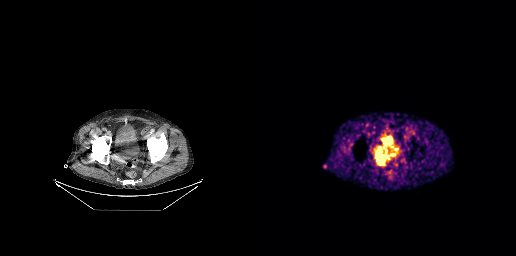
- Left: CT. Right: PSMA PET, same axial level, [68Ga]Ga-PSMA-11 tracer
- acquired on GE Discovery 690
- slice 72 of 263
Findings: Coordinates are pixels of the whole 516×256 image, on the PET (right) panel. PSMA-avid tumor lesion bounding box (x1, y1, x2, y2): x1=374 y1=146 x2=388 y2=166.